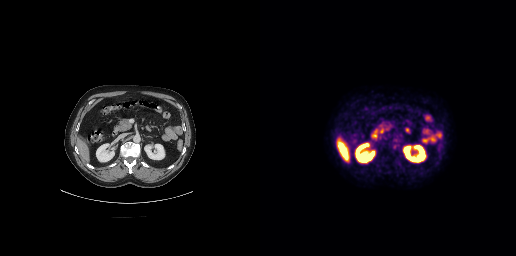
This slice has no annotated PSMA-avid lesion.